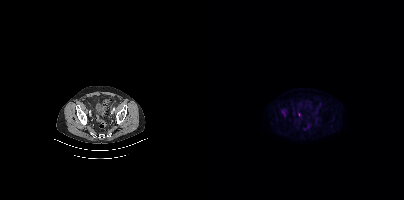
{"modality":"PSMA PET/CT","view":"axial","tracer":"[18F]PSMA-1007","image_size":[404,200],"boxes_on":"pet_panel","coord_format":"x0,y0,x1,y1","lesion_bboxes":[[281,109,287,117]]}